Left: CT. Right: PSMA PET, same axial level, [18F]PSMA-1007 tracer. Slice position z = -1525 mm. PET matrix 200×200, 4.1 mm in-plane voxel size.
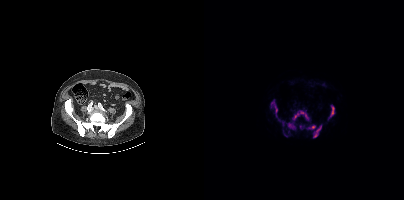
Coordinates are pixels of the whole 404×200 image, on the PET (right) panel. PSMA-avid tumor lesion bounding boxes (partial; 2 more foci not listed):
| # | x0 | y0 | x1 | y1 |
|---|---|---|---|---|
| 1 | 292 | 110 | 309 | 120 |
| 2 | 313 | 125 | 321 | 137 |
| 3 | 328 | 105 | 334 | 119 |
| 4 | 288 | 122 | 295 | 129 |
| 5 | 271 | 101 | 277 | 113 |
| 6 | 307 | 125 | 315 | 129 |
| 7 | 282 | 121 | 284 | 125 |
Small PSMA-avid foci (2 to 4 PET voxels across) near (center x, center y): (300, 126); (286, 135); (279, 120).